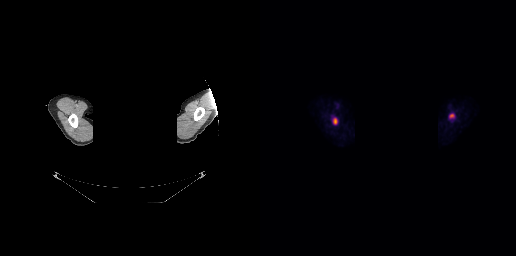
- the face region was removed for patient privacy by blanking a rectangle over the head
- Two-panel axial: CT | PSMA PET, [18F]PSMA-1007 tracer
- slice 277 of 299
Findings: Coordinates are pixels of the whole 516×256 image, on the PET (right) panel. PSMA-avid tumor lesion bounding boxes (x1, y1, x2, y2): x1=449 y1=113 x2=455 y2=119 | x1=333 y1=118 x2=337 y2=124.